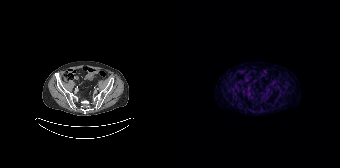
Two-panel axial: CT | PSMA PET, 68Ga tracer. Negative for PSMA-avid disease on this slice.